Technique: Paired axial CT (left) and PSMA PET (right), 18F-PSMA tracer. acquired on Siemens Biograph mCT Flow 20.
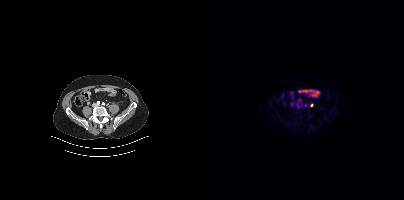
Findings: Coordinates are pixels of the whole 404×200 image, on the PET (right) panel. Small PSMA-avid focus (2 to 4 PET voxels across) near (center x, center y): (312, 105).